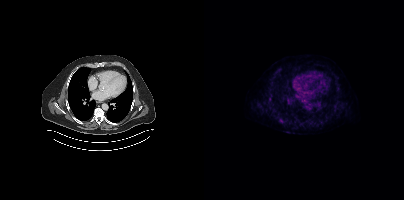
{"image_size":[404,200],"boxes_on":"pet_panel","coord_format":"x0,y0,x1,y1","lesion_bboxes":[[279,119,283,123]],"small_foci_centers":[[270,99]],"modality":"PSMA PET/CT","view":"axial","tracer":"18F"}